modality: PSMA PET/CT | tracer: 18F-PSMA | view: axial
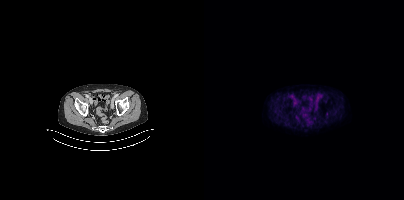
Coordinates are pixels of the whole 404×200 image, on the PET (right) panel. Small PSMA-avid focus (2 to 4 PET voxels across) near (center x, center y): (326, 113).